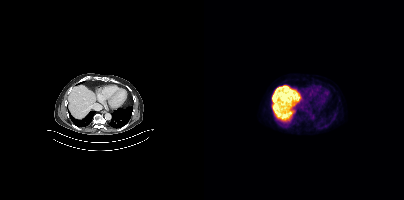
Technique: Left: CT. Right: PSMA PET, same axial level, 18F tracer. acquired on Siemens Biograph mCT Flow 20. slice position z = -362 mm.
Findings: No tumor lesions annotated on this slice.